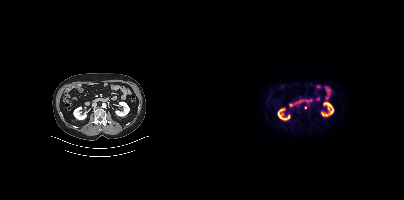
Coordinates are pixels of the whole 404×200 image, on the PET (right) panel. Small PSMA-avid focus (2 to 4 PET voxels across) near (center x, center y): (305, 107).